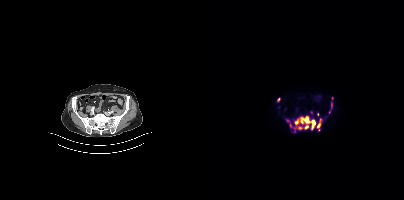
Paired axial CT (left) and PSMA PET (right), 18F-PSMA tracer. Acquired on Siemens Biograph mCT Flow 20. PET matrix 200×200, 4.1 mm in-plane voxel size.
Coordinates are pixels of the whole 404×200 image, on the PET (right) panel. PSMA-avid tumor lesion bounding boxes (partial; 1 more focus not listed):
| # | x0 | y0 | x1 | y1 |
|---|---|---|---|---|
| 1 | 294 | 116 | 315 | 129 |
| 2 | 317 | 119 | 321 | 130 |
Small PSMA-avid foci (2 to 4 PET voxels across) near (center x, center y): (331, 104); (278, 99); (290, 125); (288, 120); (332, 98); (317, 114).